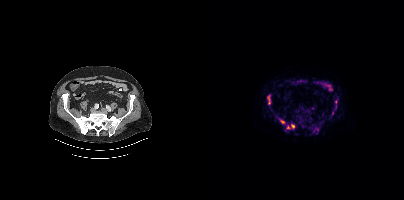
{"modality":"PSMA PET/CT","view":"axial","tracer":"18F-PSMA","image_size":[404,200],"boxes_on":"pet_panel","coord_format":"x0,y0,x1,y1","partial":true,"lesion_bboxes":[[268,96,269,104]],"small_foci_centers":[[292,125],[282,121],[288,127],[335,101]]}